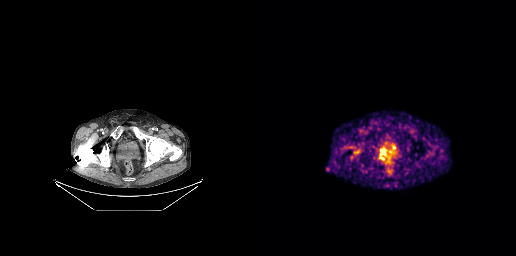
Findings: Coordinates are pixels of the whole 516×256 image, on the PET (right) panel. PSMA-avid tumor lesion bounding box (x1, y1, x2, y2): x1=378 y1=148 x2=391 y2=163.
Technique: Paired axial CT (left) and PSMA PET (right), 68Ga tracer. slice 63 of 263.